Technique: Two-panel axial: CT | PSMA PET, 18F-PSMA tracer. slice 408 of 413.
Note: Facial anatomy redacted by setting a rectangular region of the head to black.
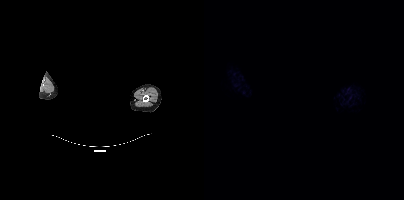
Findings: No tumor lesions annotated on this slice.